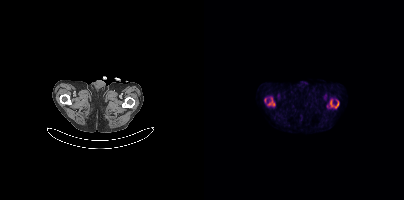
Coordinates are pixels of the whole 404×200 image, on the PET (right) panel. (showing 2 of 3 foci) PSMA-avid tumor lesion bounding boxes (x0,y0,x1,y1): [330,101,338,108], [268,99,274,105].